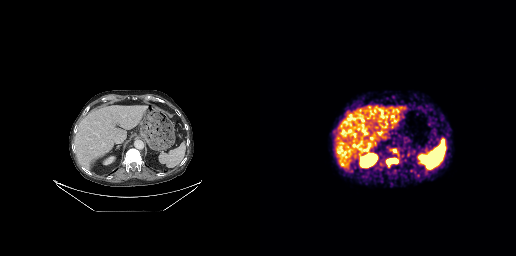
Coordinates are pixels of the whole 516×256 image, on the PET (right) panel. PSMA-avid tumor lesion bounding boxes:
| # | x0 | y0 | x1 | y1 |
|---|---|---|---|---|
| 1 | 387 | 158 | 397 | 166 |
| 2 | 390 | 148 | 398 | 155 |
Small PSMA-avid focus (2 to 4 PET voxels across) near (center x, center y): (380, 163).
Two-panel axial: CT | PSMA PET, 68Ga tracer. Slice position z = -398 mm. PET matrix 256×256, 2.7 mm in-plane voxel size.